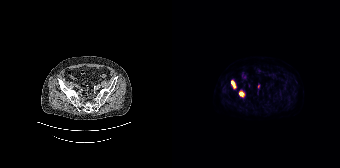
Two-panel axial: CT | PSMA PET, 18F tracer. Acquired on Siemens Biograph 64-4R TruePoint.
Coordinates are pixels of the whole 340×168 image, on the PET (right) panel. PSMA-avid tumor lesion bounding boxes:
| # | x0 | y0 | x1 | y1 |
|---|---|---|---|---|
| 1 | 231 | 80 | 236 | 89 |
| 2 | 239 | 90 | 244 | 97 |
Small PSMA-avid focus (2 to 4 PET voxels across) near (center x, center y): (258, 86).